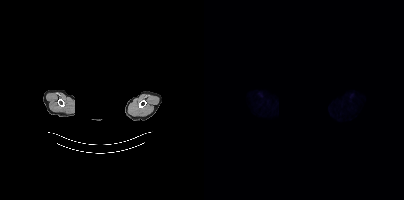
{"image_size":[404,200],"boxes_on":"pet_panel","coord_format":"x0,y0,x1,y1","psma_avid_lesions":false,"modality":"PSMA PET/CT","view":"axial","tracer":"18F","deidentification":"head region blanked (face removed)"}